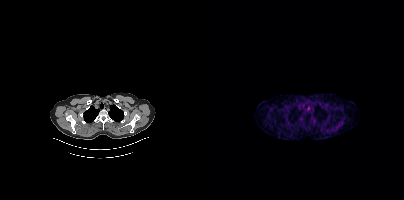
Two-panel axial: CT | PSMA PET, 68Ga tracer. This slice has no annotated PSMA-avid lesion.